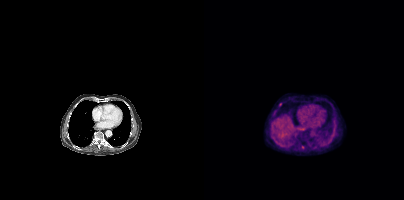
Coordinates are pixels of the whole 404×200 image, on the PET (right) panel. Small PSMA-avid foci (2 to 4 PET voxels across) near (center x, center y): (302, 147) (280, 104). Paired axial CT (left) and PSMA PET (right), [18F]PSMA-1007 tracer. Slice 242 of 389. PET matrix 200×200, 4.1 mm in-plane voxel size.